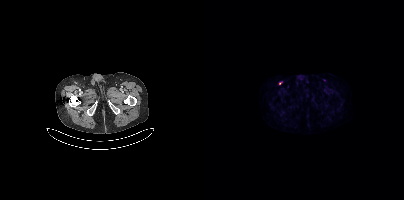
{"modality":"PSMA PET/CT","view":"axial","tracer":"18F-PSMA","image_size":[404,200],"boxes_on":"pet_panel","coord_format":"x0,y0,x1,y1","lesion_bboxes":[],"small_foci_centers":[[280,83]]}